Paired axial CT (left) and PSMA PET (right), 18F-PSMA tracer. De-identified by setting a box covering the face to black before release.
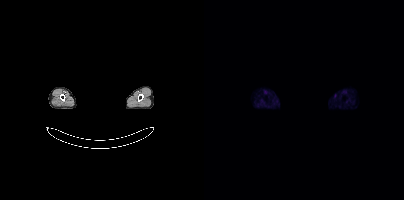
No PSMA-avid tumor lesions on this slice.